Technique: Left: CT. Right: PSMA PET, same axial level, 18F-PSMA tracer. acquired on Siemens Biograph mCT Flow 20.
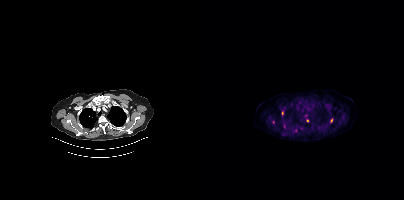
Findings: Coordinates are pixels of the whole 404×200 image, on the PET (right) panel. (showing 5 of 6 foci) PSMA-avid tumor lesion bounding box (x0,y0,x1,y1): [330,118,332,122]. Small PSMA-avid foci (2 to 4 PET voxels across) near (center x, center y): (307, 121) (273, 122) (282, 113) (295, 130).